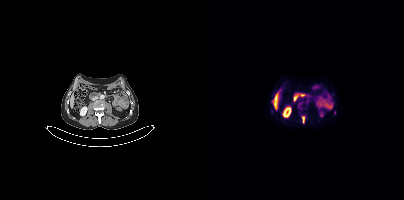
Coordinates are pixels of the whole 404×200 image, on the PET (right) panel. (showing 1 of 3 foci) PSMA-avid tumor lesion bounding box (x0, y0)-(x1, y1): (302, 116)-(305, 123).
modality: PSMA PET/CT | tracer: [18F]PSMA-1007 | view: axial | PET matrix: 200×200